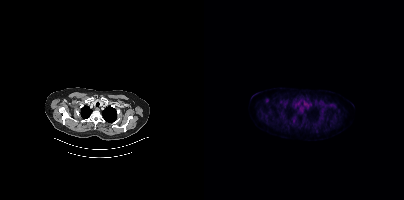
This slice has no annotated PSMA-avid lesion.